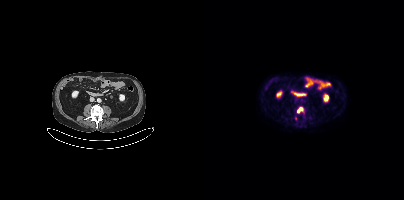
modality: PSMA PET/CT | tracer: 18F-PSMA | view: axial | PET matrix: 200×200
Coordinates are pixels of the whole 404×200 image, on the PET (right) panel. PSMA-avid tumor lesion bounding box (x0, y0)-(x1, y1): (297, 107)-(302, 112).